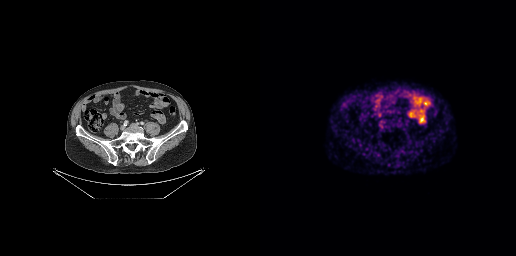
Technique: Two-panel axial: CT | PSMA PET, 68Ga tracer. slice position z = -753 mm. PET matrix 256×256, 2.7 mm in-plane voxel size.
Findings: This slice has no annotated PSMA-avid lesion.